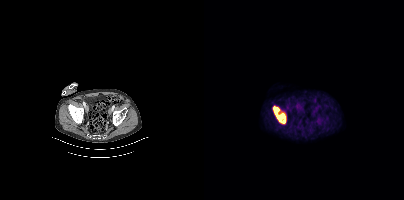
{"modality":"PSMA PET/CT","view":"axial","tracer":"18F","image_size":[404,200],"boxes_on":"pet_panel","coord_format":"x0,y0,x1,y1","lesion_bboxes":[[273,106,286,124]]}